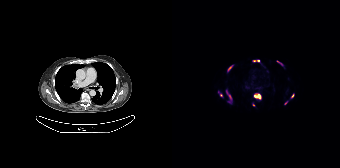
Coordinates are pixels of the whole 340×168 image, on the PET (right) panel. PSMA-avid tumor lesion bounding boxes (x1, y1, x2, y2): x1=253 y1=93 x2=261 y2=99; x1=226 y1=90 x2=232 y2=102; x1=227 y1=65 x2=233 y2=71; x1=253 y1=60 x2=259 y2=61; x1=218 y1=91 x2=222 y2=96; x1=291 y1=93 x2=294 y2=98; x1=277 y1=60 x2=282 y2=65. Small PSMA-avid foci (2 to 4 PET voxels across) near (center x, center y): (285, 102); (253, 105).